- Two-panel axial: CT | PSMA PET, 18F tracer
- slice 128 of 427
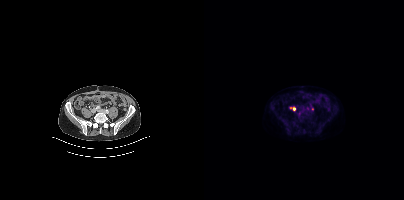
Findings: Coordinates are pixels of the whole 404×200 image, on the PET (right) panel. Small PSMA-avid foci (2 to 4 PET voxels across) near (center x, center y): (294, 108); (312, 108).